Left: CT. Right: PSMA PET, same axial level, [68Ga]Ga-PSMA-11 tracer.
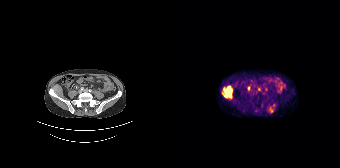
Coordinates are pixels of the whole 340×168 image, on the PET (right) panel. PSMA-avid tumor lesion bounding boxes:
| # | x0 | y0 | x1 | y1 |
|---|---|---|---|---|
| 1 | 222 | 86 | 232 | 98 |
| 2 | 270 | 107 | 272 | 112 |
Small PSMA-avid foci (2 to 4 PET voxels across) near (center x, center y): (248, 88); (273, 104).